Paired axial CT (left) and PSMA PET (right), 18F-PSMA tracer. PET matrix 200×200, 4.1 mm in-plane voxel size.
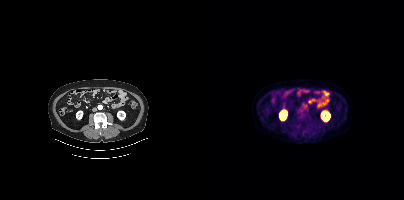
No PSMA-avid tumor lesions on this slice.